Two-panel axial: CT | PSMA PET, 18F-PSMA tracer. Acquired on Siemens Biograph mCT Flow 20. PET matrix 200×200, 4.1 mm in-plane voxel size.
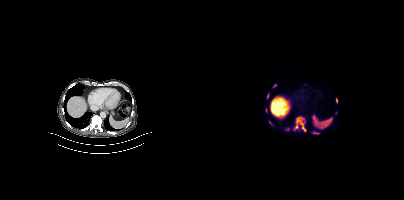
Coordinates are pixels of the whole 404×200 image, on the PET (right) panel. PSMA-avid tumor lesion bounding boxes (partial; 2 more foci not listed):
| # | x0 | y0 | x1 | y1 |
|---|---|---|---|---|
| 1 | 294 | 116 | 305 | 131 |
| 2 | 312 | 132 | 319 | 134 |
| 3 | 336 | 98 | 337 | 102 |
| 4 | 269 | 121 | 272 | 125 |
| 5 | 267 | 94 | 268 | 98 |
Small PSMA-avid focus (2 to 4 PET voxels across) near (center x, center y): (274, 85).